Paired axial CT (left) and PSMA PET (right), 18F tracer. Slice position z = -703 mm. PET matrix 256×256, 2.7 mm in-plane voxel size.
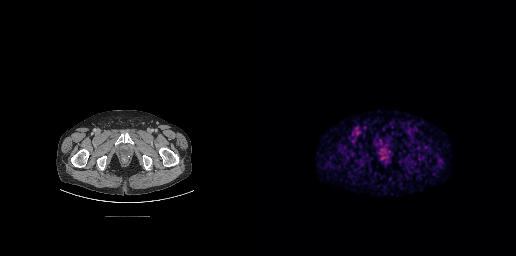
This slice has no annotated PSMA-avid lesion.